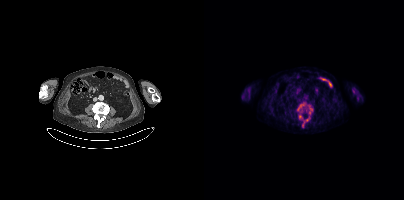
modality: PSMA PET/CT | tracer: 18F | view: axial | PET matrix: 200×200
Coordinates are pixels of the whole 404×200 image, on the PET (right) panel. (showing 5 of 6 foci) PSMA-avid tumor lesion bounding boxes (x0,y0,x1,y1): [297,102,305,111] [308,105,312,114] [302,116,310,127]. Small PSMA-avid foci (2 to 4 PET voxels across) near (center x, center y): (300, 116) (301, 111).